Two-panel axial: CT | PSMA PET, [18F]PSMA-1007 tracer.
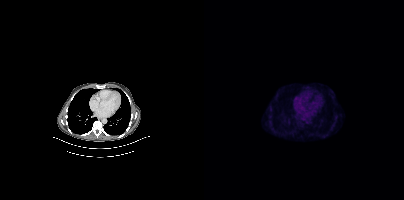
This slice has no annotated PSMA-avid lesion.